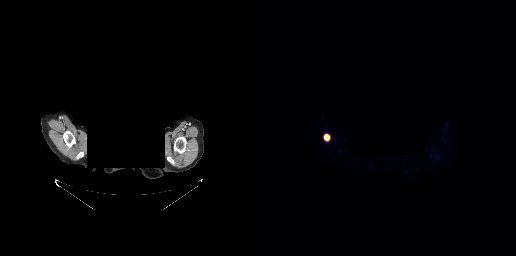
Head region blanked for anonymization (face removed). Paired axial CT (left) and PSMA PET (right), 68Ga tracer. Acquired on GE Discovery 690.
Coordinates are pixels of the whole 516×256 image, on the PET (right) panel. PSMA-avid tumor lesion bounding boxes:
| # | x0 | y0 | x1 | y1 |
|---|---|---|---|---|
| 1 | 324 | 134 | 329 | 140 |